- Left: CT. Right: PSMA PET, same axial level, 18F-PSMA tracer
- acquired on Siemens Biograph mCT Flow 20
- slice position z = -534 mm
- PET matrix 200×200, 4.1 mm in-plane voxel size
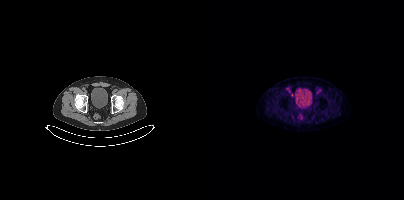
Findings: Coordinates are pixels of the whole 404×200 image, on the PET (right) panel. Small PSMA-avid focus (2 to 4 PET voxels across) near (center x, center y): (292, 94).